Technique: Left: CT. Right: PSMA PET, same axial level, 18F tracer. PET matrix 200×200, 4.1 mm in-plane voxel size.
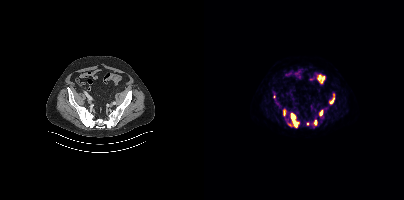
Findings: Coordinates are pixels of the whole 404×200 image, on the PET (right) panel. PSMA-avid tumor lesion bounding boxes (x0,y0,x1,y1): [287,113,298,127], [329,98,334,103], [283,110,286,115], [320,110,323,115]. Small PSMA-avid foci (2 to 4 PET voxels across) near (center x, center y): (315, 122), (274, 96), (307, 123).